modality: PSMA PET/CT | tracer: 68Ga-PSMA | view: axial
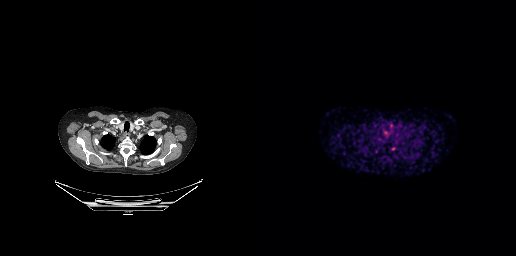
Coordinates are pixels of the whole 516×256 image, on the PET (right) panel. PSMA-avid tumor lesion bounding box (x1, y1, x2, y2): x1=391 y1=147 x2=395 y2=150.